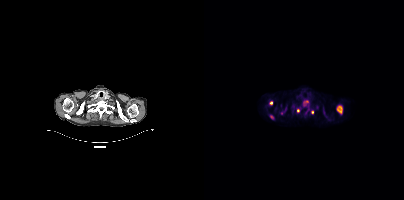
{"modality":"PSMA PET/CT","view":"axial","tracer":"[18F]PSMA-1007","image_size":[404,200],"boxes_on":"pet_panel","coord_format":"x0,y0,x1,y1","partial":true,"lesion_bboxes":[[337,105,342,113],[303,100,308,106]],"small_foci_centers":[[270,102],[298,110],[271,116],[312,112]]}